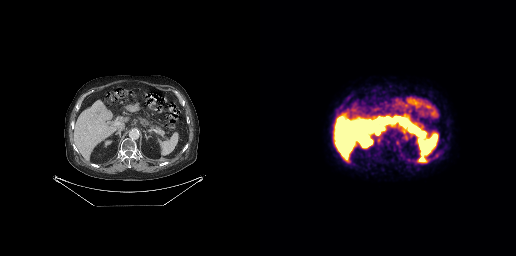
Paired axial CT (left) and PSMA PET (right), 18F-PSMA tracer. Acquired on GE Discovery 690. Slice position z = -538 mm. PET matrix 256×256, 2.7 mm in-plane voxel size. Negative for PSMA-avid disease on this slice.